de-identification: rectangular block over head set to black | modality: PSMA PET/CT | tracer: 68Ga | view: axial | PET matrix: 256×256
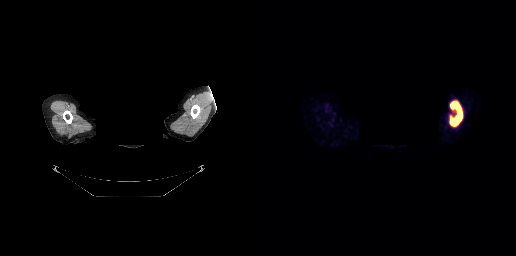
Coordinates are pixels of the whole 516×256 image, on the PET (right) panel. PSMA-avid tumor lesion bounding box (x0,y0,x1,y1): [449,100,463,126].